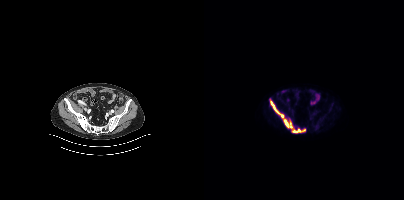
{"modality":"PSMA PET/CT","view":"axial","tracer":"18F","image_size":[404,200],"boxes_on":"pet_panel","coord_format":"x0,y0,x1,y1","partial":true,"lesion_bboxes":[[270,101,292,128],[292,129,305,132]]}